Paired axial CT (left) and PSMA PET (right), 68Ga tracer. Acquired on Siemens Biograph mCT Flow 20. Slice 68 of 433. PET matrix 200×200, 4.1 mm in-plane voxel size.
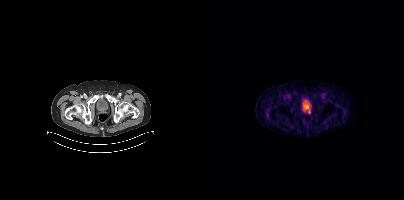
Coordinates are pixels of the whole 404×200 image, on the PET (right) panel. Small PSMA-avid focus (2 to 4 PET voxels across) near (center x, center y): (309, 112).